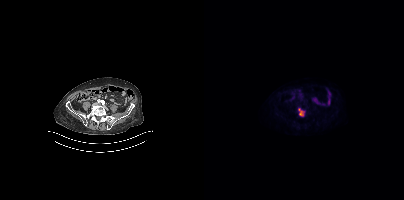
modality: PSMA PET/CT | tracer: 18F-PSMA | view: axial
Coordinates are pixels of the whole 404×200 image, on the PET (right) panel. PSMA-avid tumor lesion bounding box (x0, y0)-(x1, y1): (298, 108)-(305, 116).